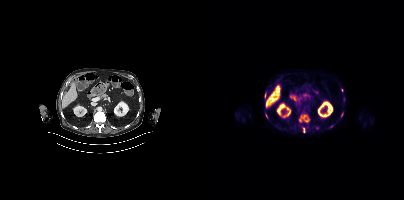
modality: PSMA PET/CT | tracer: 18F | view: axial
Coordinates are pixels of the whole 404×200 image, on the PET (right) panel. (showing 6 of 9 foci) PSMA-avid tumor lesion bounding box (x0, y0)-(x1, y1): (303, 128)-(304, 132). Small PSMA-avid foci (2 to 4 PET voxels across) near (center x, center y): (307, 120) / (266, 115) / (304, 116) / (300, 119) / (341, 115).